- Two-panel axial: CT | PSMA PET, 18F-PSMA tracer
- PET matrix 200×200, 4.1 mm in-plane voxel size
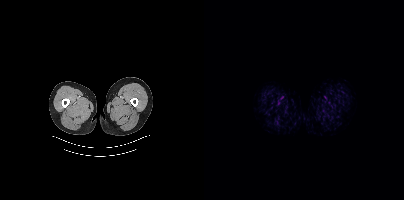
Findings: Negative for PSMA-avid disease on this slice.